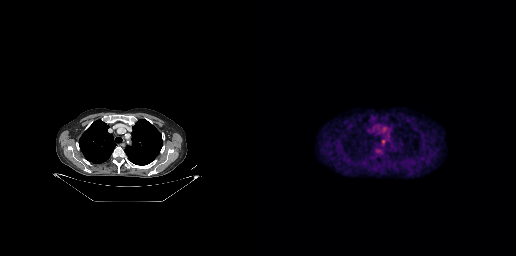
{"modality":"PSMA PET/CT","view":"axial","tracer":"18F-PSMA","image_size":[516,256],"boxes_on":"pet_panel","coord_format":"x0,y0,x1,y1","lesion_bboxes":[],"small_foci_centers":[[383,140]]}